- Left: CT. Right: PSMA PET, same axial level, 18F-PSMA tracer
- slice position z = -1329 mm
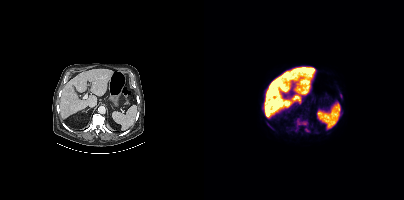
Findings: Coordinates are pixels of the whole 404×200 image, on the PET (right) panel. PSMA-avid tumor lesion bounding boxes (x0, y0)-(x1, y1): (294, 118)-(309, 132) / (267, 123)-(273, 129).